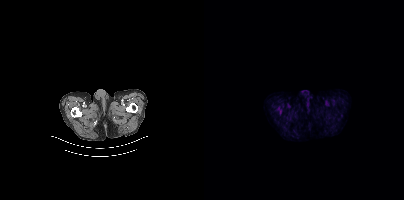
Coordinates are pixels of the whole 404×200 image, on the PET (right) panel. Small PSMA-avid focus (2 to 4 PET voxels across) near (center x, center y): (280, 112).
modality: PSMA PET/CT | tracer: [18F]PSMA-1007 | view: axial | PET matrix: 200×200